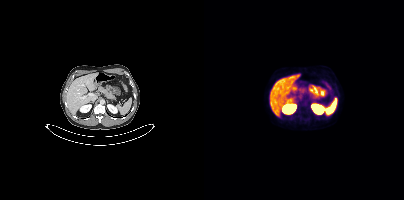
No tumor lesions annotated on this slice.